Technique: Left: CT. Right: PSMA PET, same axial level, 18F tracer. acquired on Siemens Biograph mCT Flow 20. slice position z = -1058 mm. PET matrix 200×200, 4.1 mm in-plane voxel size.
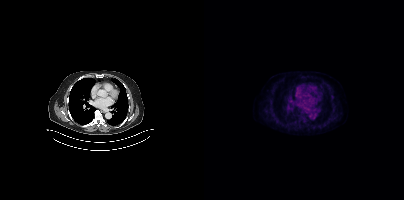
Findings: This slice has no annotated PSMA-avid lesion.